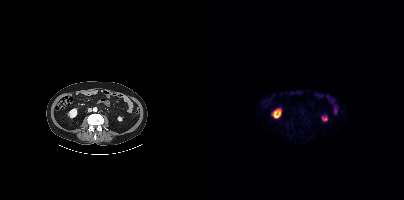
Two-panel axial: CT | PSMA PET, 18F tracer. No tumor lesions annotated on this slice.